- Left: CT. Right: PSMA PET, same axial level, [18F]PSMA-1007 tracer
- acquired on Siemens Biograph mCT Flow 20
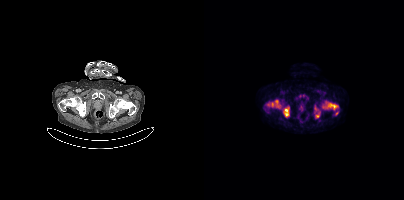
Findings: Coordinates are pixels of the whole 404×200 image, on the PET (right) panel. (showing 6 of 9 foci) PSMA-avid tumor lesion bounding boxes (x1, y1, x2, y2): x1=326 y1=102 x2=338 y2=109 | x1=284 y1=108 x2=288 y2=116. Small PSMA-avid foci (2 to 4 PET voxels across) near (center x, center y): (267, 105) | (317, 116) | (336, 113) | (276, 101).